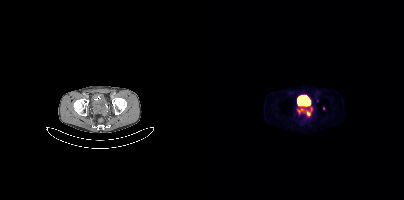
modality: PSMA PET/CT | tracer: 68Ga | view: axial
Coordinates are pixels of the whole 404×200 image, on the PET (right) panel. PSMA-avid tumor lesion bounding box (x0,y0,x1,y1): [297,107,312,116]. Small PSMA-avid foci (2 to 4 PET voxels across) near (center x, center y): (317, 100) (323, 108).